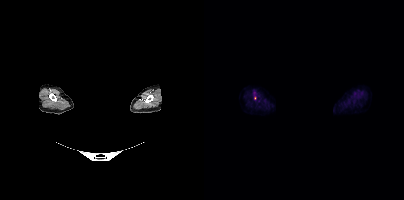
Findings: Only PSMA-avid lesion pieces thinner than 2 PET voxels on this slice (not listed).
- the head region is masked for de-identification
- Paired axial CT (left) and PSMA PET (right), 18F tracer